Left: CT. Right: PSMA PET, same axial level, 68Ga tracer. Slice position z = -496 mm.
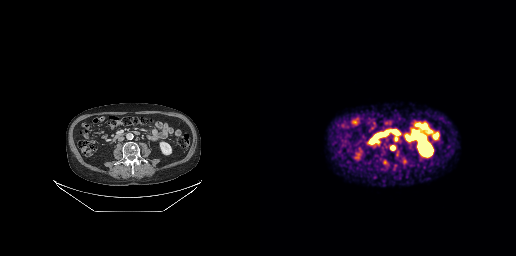
Coordinates are pixels of the whole 516×256 image, on the PET (right) panel. PSMA-avid tumor lesion bounding boxes (x0,y0,x1,y1): [396,150,399,156], [404,159,407,164]. Small PSMA-avid foci (2 to 4 PET voxels across) near (center x, center y): (392, 147), (396, 138), (385, 162).